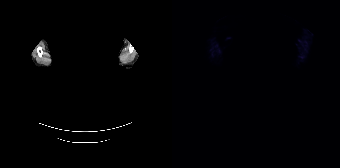
{"modality":"PSMA PET/CT","view":"axial","tracer":"[18F]PSMA-1007","image_size":[340,168],"boxes_on":"pet_panel","coord_format":"x0,y0,x1,y1","psma_avid_lesions":false,"redaction":"rectangular block over head set to black"}